Technique: Two-panel axial: CT | PSMA PET, 18F tracer. acquired on Siemens Biograph mCT Flow 20. PET matrix 200×200, 4.1 mm in-plane voxel size.
Note: The face region was removed for patient privacy by blanking a rectangle over the head.
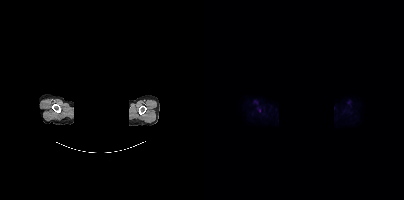
Findings: Only PSMA-avid lesion pieces thinner than 2 PET voxels on this slice (not listed).